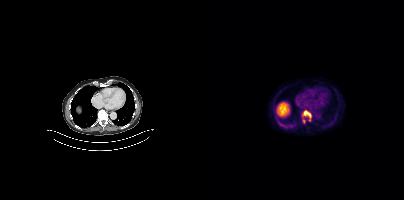
{"modality":"PSMA PET/CT","view":"axial","tracer":"18F","image_size":[404,200],"boxes_on":"pet_panel","coord_format":"x0,y0,x1,y1","lesion_bboxes":[[302,110,311,120]],"small_foci_centers":[[303,121]]}